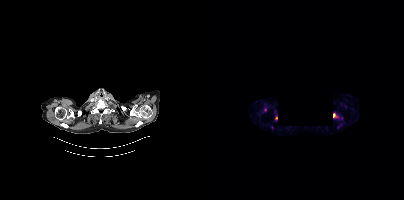
Technique: Paired axial CT (left) and PSMA PET (right), [18F]PSMA-1007 tracer. acquired on Siemens Biograph mCT Flow 20.
Note: A rectangular region was set to black for de-identification.
Findings: Coordinates are pixels of the whole 404×200 image, on the PET (right) panel. (showing 3 of 4 foci) PSMA-avid tumor lesion bounding boxes (x1, y1, x2, y2): x1=262 y1=107 x2=266 y2=112 / x1=333 y1=113 x2=336 y2=117. Small PSMA-avid focus (2 to 4 PET voxels across) near (center x, center y): (276, 117).